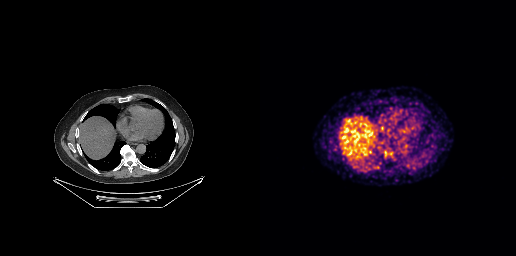
No PSMA-avid tumor lesions on this slice.